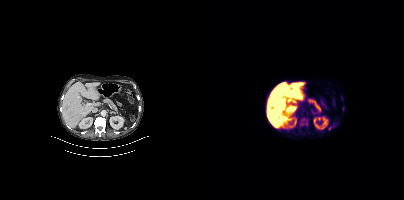
{"modality":"PSMA PET/CT","view":"axial","tracer":"18F-PSMA","image_size":[404,200],"boxes_on":"pet_panel","coord_format":"x0,y0,x1,y1","lesion_bboxes":[[299,118,308,126],[341,96,343,100]],"small_foci_centers":[[343,107]]}